Paired axial CT (left) and PSMA PET (right), [18F]PSMA-1007 tracer. Acquired on Siemens Biograph mCT Flow 20. Slice position z = -1631 mm. PET matrix 200×200, 4.1 mm in-plane voxel size.
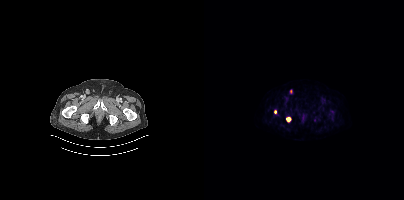
Coordinates are pixels of the whole 404×200 image, on the PET (right) panel. PSMA-avid tumor lesion bounding boxes:
| # | x0 | y0 | x1 | y1 |
|---|---|---|---|---|
| 1 | 286 | 117 | 291 | 122 |
Small PSMA-avid foci (2 to 4 PET voxels across) near (center x, center y): (275, 111); (291, 91).